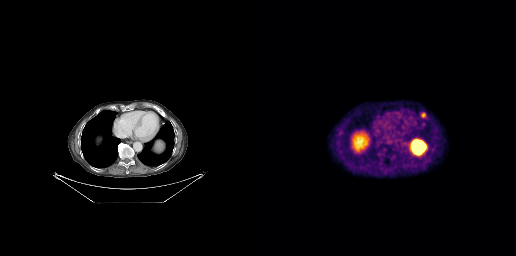
Findings: Coordinates are pixels of the whole 516×256 image, on the PET (right) panel. PSMA-avid tumor lesion bounding box (x0,y0,x1,y1): [421,112,426,117].
Technique: Paired axial CT (left) and PSMA PET (right), [18F]PSMA-1007 tracer. slice 170 of 263. PET matrix 256×256, 2.7 mm in-plane voxel size.